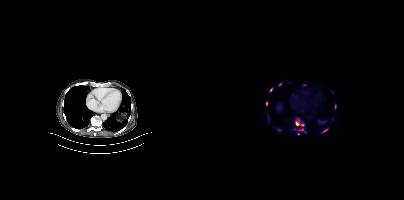
Coordinates are pixels of the whole 404×200 image, on the PET (right) panel. PSMA-avid tumor lesion bounding boxes (x0, y0)-(x1, y1): (295, 118)-(304, 126) / (297, 128)-(304, 131) / (321, 128)-(327, 132) / (266, 101)-(267, 105) / (269, 88)-(272, 92). Small PSMA-avid foci (2 to 4 PET voxels across) near (center x, center y): (298, 134) / (335, 106) / (280, 84) / (304, 84) / (294, 128). Two-panel axial: CT | PSMA PET, 18F tracer. Slice 245 of 387.